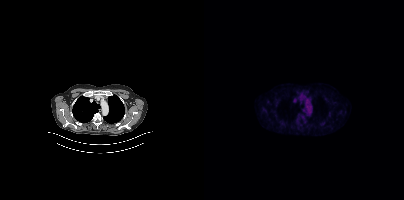
No PSMA-avid tumor lesions on this slice.